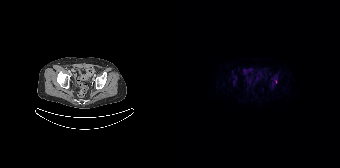
{"modality":"PSMA PET/CT","view":"axial","tracer":"18F","image_size":[340,168],"boxes_on":"pet_panel","coord_format":"x0,y0,x1,y1","lesion_bboxes":[],"small_foci_centers":[[275,81]]}